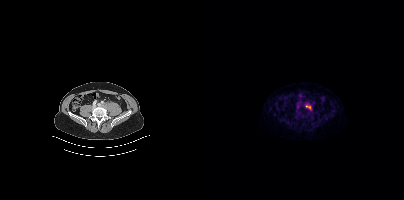
Coordinates are pixels of the whole 404×200 image, on the PET (right) panel. PSMA-avid tumor lesion bounding box (x0,y0,x1,y1): [306,105,310,109].